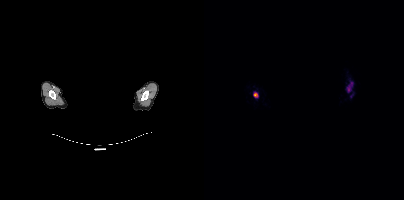
A rectangle over the head was blacked out to remove identifiable facial features. Paired axial CT (left) and PSMA PET (right), 18F-PSMA tracer. Acquired on Siemens Biograph mCT Flow 20. Slice position z = -180 mm.
Coordinates are pixels of the whole 404×200 image, on the PET (right) panel. PSMA-avid tumor lesion bounding boxes:
| # | x0 | y0 | x1 | y1 |
|---|---|---|---|---|
| 1 | 347 | 84 | 352 | 92 |
| 2 | 253 | 92 | 258 | 97 |